Paired axial CT (left) and PSMA PET (right), 68Ga-PSMA tracer. PET matrix 256×256, 2.7 mm in-plane voxel size.
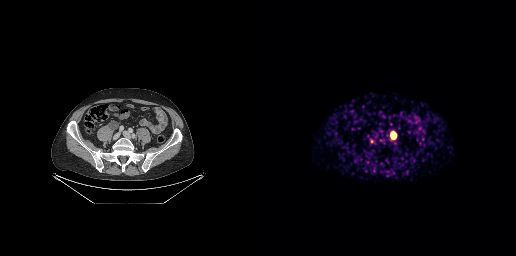
Coordinates are pixels of the whole 516×256 image, on the PET (right) panel. PSMA-avid tumor lesion bounding boxes:
| # | x0 | y0 | x1 | y1 |
|---|---|---|---|---|
| 1 | 392 | 133 | 395 | 138 |
Small PSMA-avid focus (2 to 4 PET voxels across) near (center x, center y): (371, 140).